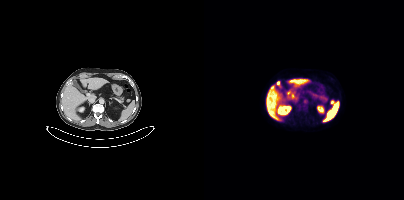
{"modality":"PSMA PET/CT","view":"axial","tracer":"18F-PSMA","image_size":[404,200],"boxes_on":"pet_panel","coord_format":"x0,y0,x1,y1","lesion_bboxes":[[331,100,335,104]]}